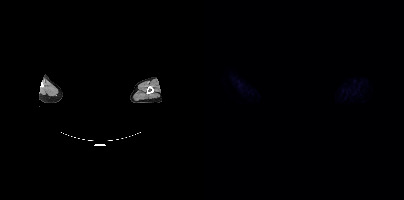
{"image_size":[404,200],"boxes_on":"pet_panel","coord_format":"x0,y0,x1,y1","psma_avid_lesions":false,"modality":"PSMA PET/CT","view":"axial","tracer":"18F-PSMA","de-identification":"facial region redacted"}